modality: PSMA PET/CT | tracer: 68Ga | view: axial
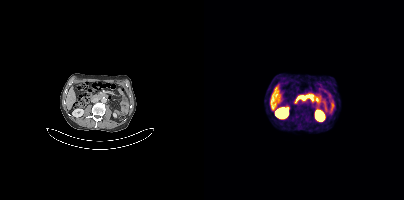
No tumor lesions annotated on this slice.